modality: PSMA PET/CT | tracer: [18F]PSMA-1007 | view: axial
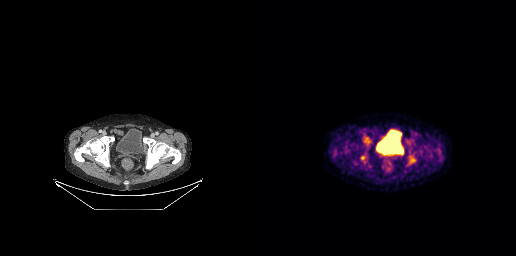
Coordinates are pixels of the whole 516×256 image, on the PET (right) panel. PSMA-avid tumor lesion bounding boxes (x0, y0)-(x1, y1): (408, 155)-(415, 164) / (363, 136)-(369, 143) / (360, 155)-(366, 162).